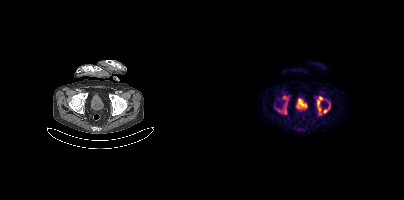
- Left: CT. Right: PSMA PET, same axial level, 18F-PSMA tracer
- slice position z = -240 mm
- PET matrix 200×200, 4.1 mm in-plane voxel size
Findings: Coordinates are pixels of the whole 404×200 image, on the PET (right) panel. (showing 4 of 5 foci) PSMA-avid tumor lesion bounding boxes (x1, y1, x2, y2): x1=282 y1=95 x2=289 y2=114 | x1=317 y1=96 x2=322 y2=114 | x1=323 y1=105 x2=330 y2=113. Small PSMA-avid focus (2 to 4 PET voxels across) near (center x, center y): (279, 111).